Paired axial CT (left) and PSMA PET (right), 18F-PSMA tracer. Slice 185 of 466. PET matrix 200×200, 4.1 mm in-plane voxel size.
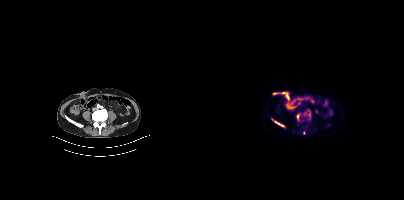
Coordinates are pixels of the whole 404×200 image, on the PET (right) panel. (showing 2 of 4 foci) PSMA-avid tumor lesion bounding boxes (x0, y0)-(x1, y1): (272, 119)-(284, 127); (297, 114)-(298, 119).